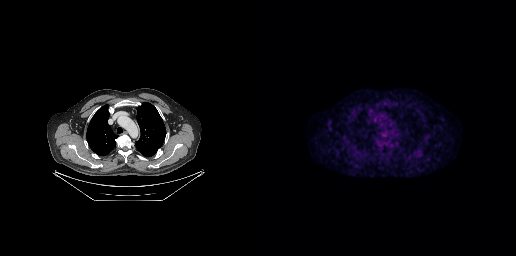
Negative for PSMA-avid disease on this slice. Paired axial CT (left) and PSMA PET (right), 18F tracer.